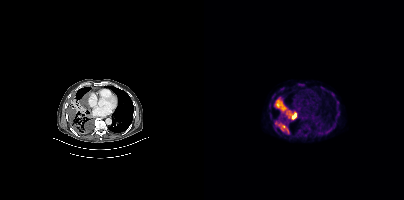
Coordinates are pixels of the whole 404×200 image, on the PET (right) panel. (showing 4 of 6 foci) PSMA-avid tumor lesion bounding boxes (x1, y1, x2, y2): x1=274 y1=97 x2=285 y2=110 | x1=285 y1=109 x2=296 y2=119 | x1=281 y1=125 x2=289 y2=133 | x1=277 y1=122 x2=280 y2=126.